Technique: Paired axial CT (left) and PSMA PET (right), 18F-PSMA tracer. slice position z = -884 mm. PET matrix 200×200, 4.1 mm in-plane voxel size.
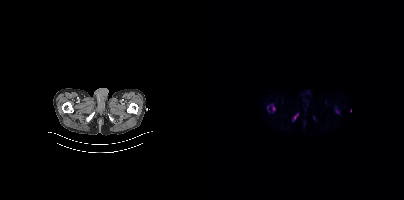
Findings: Coordinates are pixels of the whole 404×200 image, on the PET (right) panel. (showing 1 of 3 foci) Small PSMA-avid focus (2 to 4 PET voxels across) near (center x, center y): (274, 108).